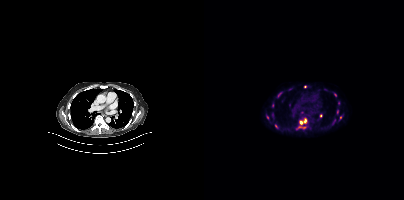
Findings: Coordinates are pixels of the whole 404×200 image, on the PET (right) panel. (showing 13 of 14 foci) PSMA-avid tumor lesion bounding boxes (x0,y0,x1,y1): [299,118,306,124] [299,126,305,129] [278,92,281,97] [332,119,335,124]. Small PSMA-avid foci (2 to 4 PET voxels across) near (center x, center y): (335, 94) (337, 111) (276, 126) (305, 86) (272, 105) (267, 117) (340, 117) (338, 102) (320, 115).
- Left: CT. Right: PSMA PET, same axial level, 18F-PSMA tracer
- acquired on Siemens Biograph mCT Flow 20
- slice 282 of 413
- PET matrix 200×200, 4.1 mm in-plane voxel size